Technique: Paired axial CT (left) and PSMA PET (right), 18F-PSMA tracer. acquired on GE Discovery 690. PET matrix 256×256, 2.7 mm in-plane voxel size.
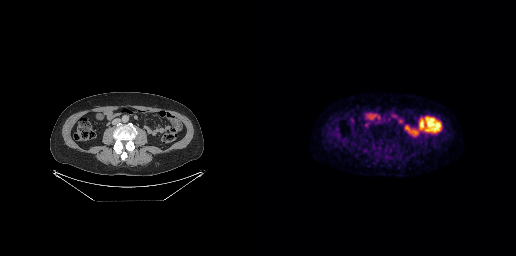
Findings: Only PSMA-avid lesion pieces thinner than 2 PET voxels on this slice (not listed).